modality: PSMA PET/CT | tracer: [18F]PSMA-1007 | view: axial
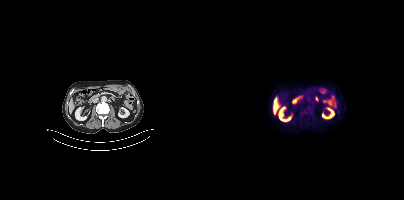
Only PSMA-avid lesion pieces thinner than 2 PET voxels on this slice (not listed).